Paired axial CT (left) and PSMA PET (right), 18F-PSMA tracer. PET matrix 200×200, 4.1 mm in-plane voxel size.
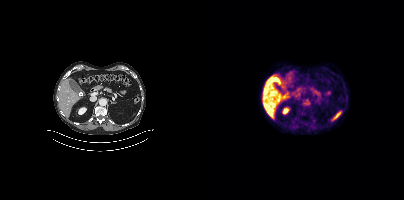
This slice has no annotated PSMA-avid lesion.